modality: PSMA PET/CT | tracer: 18F | view: axial | PET matrix: 256×256
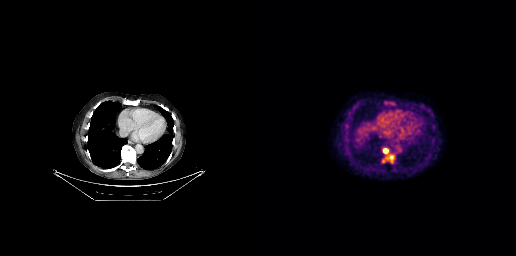
Coordinates are pixels of the whole 516×256 image, on the PET (right) panel. PSMA-avid tumor lesion bounding boxes (x0,y0,x1,y1): [381,157,387,163] [383,148,388,153]. Small PSMA-avid focus (2 to 4 PET voxels across) near (center x, center y): (391, 157).